modality: PSMA PET/CT | tracer: 68Ga | view: axial
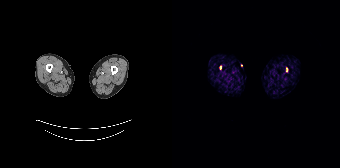
Coordinates are pixels of the whole 340×168 image, on the PET (right) panel. Small PSMA-avid foci (2 to 4 PET voxels across) near (center x, center y): (220, 67) | (286, 70).